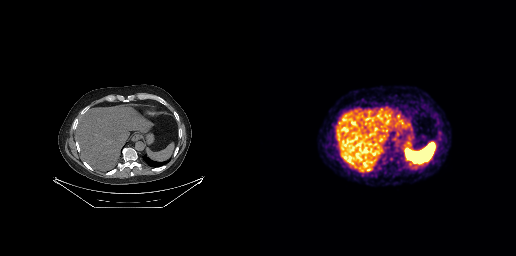
No PSMA-avid tumor lesions on this slice.